Two-panel axial: CT | PSMA PET, [18F]PSMA-1007 tracer.
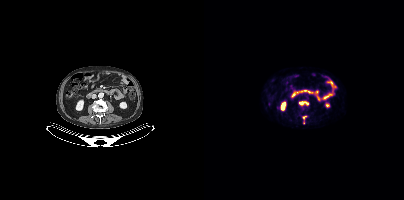
Coordinates are pixels of the whole 404×200 image, on the PET (right) panel. (showing 3 of 4 foci) PSMA-avid tumor lesion bounding boxes (x0,y0,x1,y1): [300,102,305,104] [302,116,306,119]. Small PSMA-avid focus (2 to 4 PET voxels across) near (center x, center y): (307, 103).